Technique: Two-panel axial: CT | PSMA PET, 18F tracer. acquired on GE Discovery 690. slice 20 of 263.
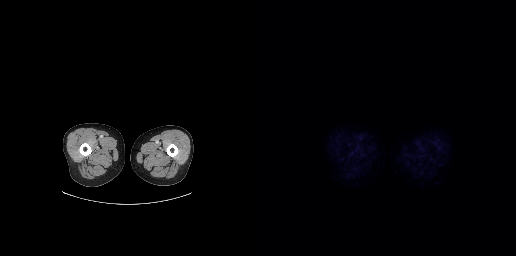
Findings: This slice has no annotated PSMA-avid lesion.